modality: PSMA PET/CT | tracer: 18F-PSMA | view: axial | PET matrix: 200×200
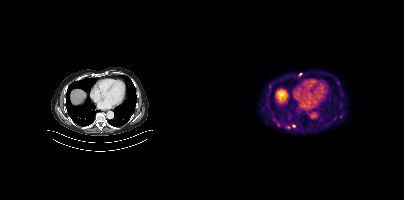
Coordinates are pixels of the whole 404×200 image, on the PET (right) panel. (showing 4 of 5 foci) Small PSMA-avid foci (2 to 4 PET voxels across) near (center x, center y): (293, 125) | (288, 127) | (300, 74) | (278, 124).